Two-panel axial: CT | PSMA PET, [18F]PSMA-1007 tracer. PET matrix 200×200, 4.1 mm in-plane voxel size.
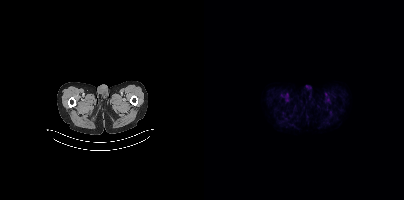
This slice has no annotated PSMA-avid lesion.